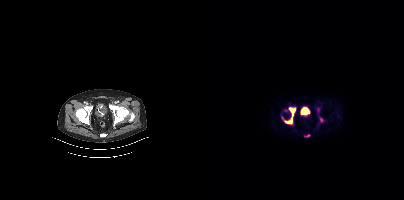
Two-panel axial: CT | PSMA PET, [18F]PSMA-1007 tracer. Slice position z = -260 mm. PET matrix 200×200, 4.1 mm in-plane voxel size. Coordinates are pixels of the whole 404×200 image, on the PET (right) panel. (showing 2 of 3 foci) PSMA-avid tumor lesion bounding box (x0, y0)-(x1, y1): (284, 108)-(295, 124). Small PSMA-avid focus (2 to 4 PET voxels across) near (center x, center y): (321, 119).